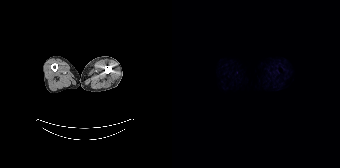
No tumor lesions annotated on this slice. Left: CT. Right: PSMA PET, same axial level, [18F]PSMA-1007 tracer. Slice position z = -1380 mm.